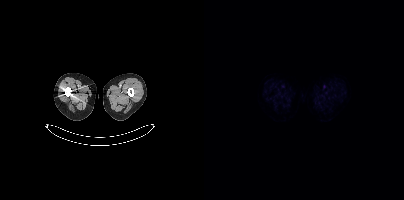
Technique: Paired axial CT (left) and PSMA PET (right), 18F-PSMA tracer. acquired on Siemens Biograph mCT Flow 20. slice 18 of 421. PET matrix 200×200, 4.1 mm in-plane voxel size.
Findings: No tumor lesions annotated on this slice.